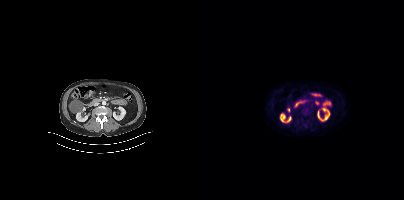
{"modality":"PSMA PET/CT","view":"axial","tracer":"[18F]PSMA-1007","image_size":[404,200],"boxes_on":"pet_panel","coord_format":"x0,y0,x1,y1","psma_avid_lesions":false}